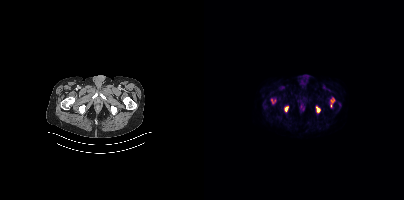
modality: PSMA PET/CT | tracer: 18F | view: axial
Coordinates are pixels of the whole 404×200 image, on the PET (right) panel. PSMA-avid tumor lesion bounding boxes (x0,y0,x1,y1): [331,98,334,107] [316,106,320,112] [285,106,288,111] [271,99,275,103].